Technique: Left: CT. Right: PSMA PET, same axial level, 18F-PSMA tracer. slice position z = 88 mm.
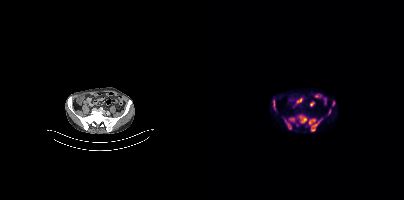
Findings: Coordinates are pixels of the whole 404×200 image, on the PET (right) panel. (showing 7 of 8 foci) PSMA-avid tumor lesion bounding boxes (x0,y0,x1,y1): [308,118,322,131] [298,115,307,123] [285,120,291,129] [273,99,276,110] [289,118,294,121] [333,101,334,105] [329,109,330,113].